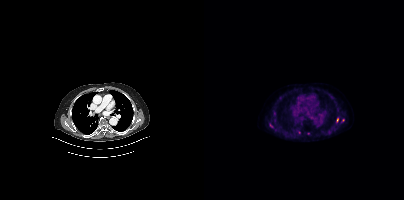
Coordinates are pixels of the whole 404×200 image, on the PET (right) panel. PSMA-avid tumor lesion bounding box (x1, y1, x2, y2): x1=269 y1=123 x2=273 y2=128. Small PSMA-avid foci (2 to 4 PET voxels across) near (center x, center y): (343, 120) | (299, 132) | (308, 133) | (337, 120).